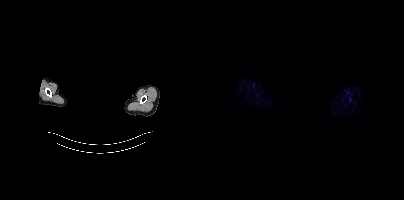
Findings: Negative for PSMA-avid disease on this slice.
Technique: Two-panel axial: CT | PSMA PET, [68Ga]Ga-PSMA-11 tracer. acquired on Siemens Biograph mCT Flow 20. slice 346 of 373. PET matrix 200×200, 4.1 mm in-plane voxel size.
Note: De-identified by setting a box covering the face to black before release.